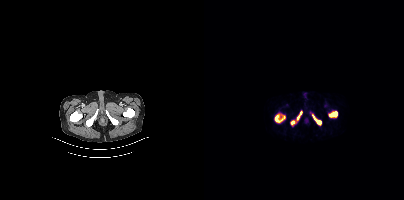
Technique: Two-panel axial: CT | PSMA PET, [18F]PSMA-1007 tracer. acquired on Siemens Biograph mCT Flow 20.
Findings: Coordinates are pixels of the whole 404×200 image, on the PET (right) panel. PSMA-avid tumor lesion bounding boxes (x0,y0,x1,y1): [290,111,302,125] [275,114,285,122] [329,111,337,117] [312,114,321,125].